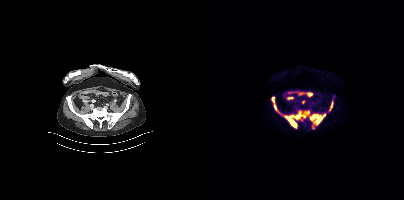
Coordinates are pixels of the whole 404×200 image, on the PET (right) panel. (showing 5 of 7 foci) PSMA-avid tumor lesion bounding boxes (x1, y1, x2, y2): x1=285 y1=111 x2=309 y2=127; x1=310 y1=113 x2=325 y2=124; x1=274 y1=105 x2=281 y2=114; x1=272 y1=97 x2=274 y2=101. Small PSMA-avid focus (2 to 4 PET voxels across) near (center x, center y): (332, 102).